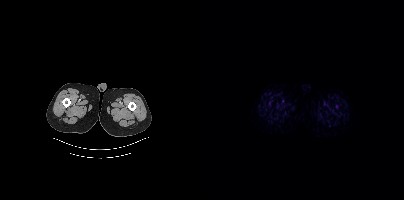
Two-panel axial: CT | PSMA PET, 18F-PSMA tracer. Acquired on Siemens Biograph mCT Flow 20. Negative for PSMA-avid disease on this slice.